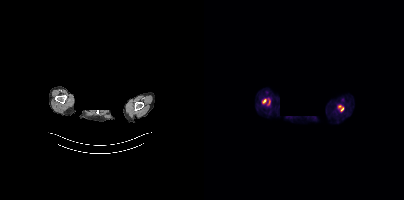
A rectangular block over the head has been blanked out for de-identification. Two-panel axial: CT | PSMA PET, [18F]PSMA-1007 tracer. PET matrix 200×200, 4.1 mm in-plane voxel size. No tumor lesions annotated on this slice.